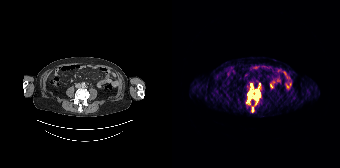
Technique: Two-panel axial: CT | PSMA PET, 68Ga-PSMA tracer. acquired on Siemens Biograph 64-4R TruePoint. slice position z = -1095 mm. PET matrix 168×168, 4.1 mm in-plane voxel size.
Findings: Coordinates are pixels of the whole 340×168 image, on the PET (right) panel. (showing 2 of 3 foci) PSMA-avid tumor lesion bounding boxes (x1, y1, x2, y2): x1=247 y1=83 x2=259 y2=102; x1=252 y1=107 x2=253 y2=111.